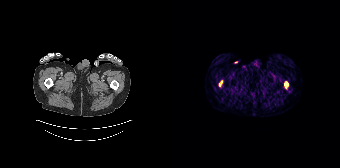
Technique: Two-panel axial: CT | PSMA PET, 68Ga-PSMA tracer. acquired on Siemens Biograph 64-4R TruePoint. slice position z = -1345 mm. PET matrix 168×168, 4.1 mm in-plane voxel size.
Findings: Coordinates are pixels of the whole 340×168 image, on the PET (right) panel. PSMA-avid tumor lesion bounding box (x0, y0)-(x1, y1): (284, 82)-(288, 88). Small PSMA-avid foci (2 to 4 PET voxels across) near (center x, center y): (221, 81) | (219, 84).